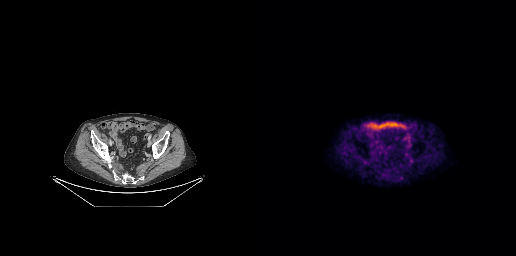
modality: PSMA PET/CT | tracer: [18F]PSMA-1007 | view: axial
This slice has no annotated PSMA-avid lesion.